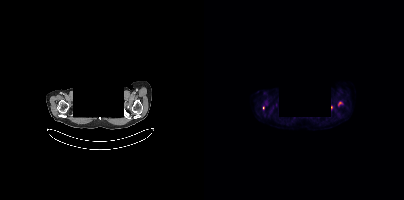
{"modality":"PSMA PET/CT","view":"axial","tracer":"18F","image_size":[404,200],"boxes_on":"pet_panel","coord_format":"x0,y0,x1,y1","redaction":"rectangular block over head set to black","lesion_bboxes":[],"small_foci_centers":[[340,102],[263,108],[331,107]]}